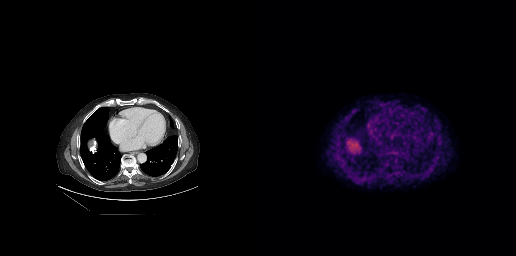
{"modality":"PSMA PET/CT","view":"axial","tracer":"18F-PSMA","image_size":[516,256],"boxes_on":"pet_panel","coord_format":"x0,y0,x1,y1","lesion_bboxes":[[350,108,355,113]]}